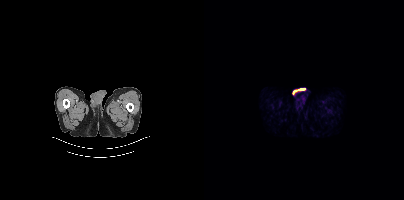
Findings: This slice has no annotated PSMA-avid lesion.
Technique: Paired axial CT (left) and PSMA PET (right), [18F]PSMA-1007 tracer.